Technique: Left: CT. Right: PSMA PET, same axial level, 18F tracer. acquired on Siemens Biograph mCT Flow 20.
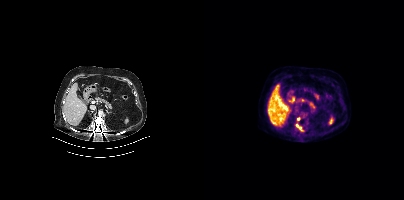
Findings: Coordinates are pixels of the whole 404×200 image, on the PET (right) panel. PSMA-avid tumor lesion bounding box (x0,y0,x1,y1): [295,123,303,131]. Small PSMA-avid focus (2 to 4 PET voxels across) near (center x, center y): (298, 118).